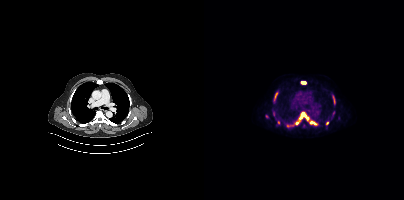
{"modality":"PSMA PET/CT","view":"axial","tracer":"18F-PSMA","image_size":[404,200],"boxes_on":"pet_panel","coord_format":"x0,y0,x1,y1","partial":true,"lesion_bboxes":[[300,112,309,120],[309,121,317,125],[287,122,298,127],[274,92,277,101],[301,81,306,84],[332,95,335,101]],"small_foci_centers":[[278,122],[327,123],[303,125]]}